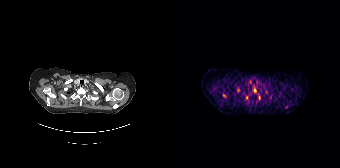
Technique: Two-panel axial: CT | PSMA PET, 68Ga tracer. acquired on Siemens Biograph 64-4R TruePoint. slice position z = -996 mm.
Findings: Coordinates are pixels of the whole 340×168 image, on the PET (right) panel. Small PSMA-avid foci (2 to 4 PET voxels across) near (center x, center y): (255, 90) / (224, 95) / (259, 97) / (286, 106) / (246, 97).